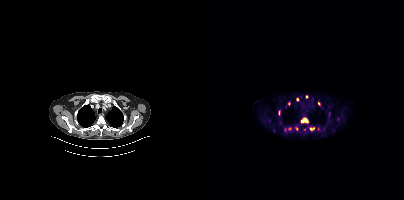
Coordinates are pixels of the whole 404×200 image, on the PET (right) panel. (showing 8 of 11 foci) PSMA-avid tumor lesion bounding boxes (x0, y0)-(x1, y1): (300, 117)-(308, 123); (310, 127)-(314, 130). Small PSMA-avid foci (2 to 4 PET voxels across) near (center x, center y): (319, 103); (285, 129); (296, 128); (297, 99); (306, 96); (288, 128).